Paired axial CT (left) and PSMA PET (right), [18F]PSMA-1007 tracer. Slice 50 of 458.
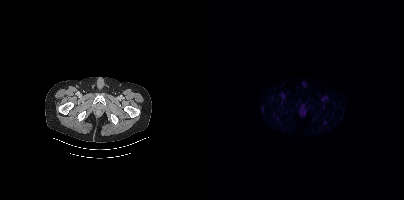
This slice has no annotated PSMA-avid lesion.